Left: CT. Right: PSMA PET, same axial level, [18F]PSMA-1007 tracer. PET matrix 256×256, 2.7 mm in-plane voxel size.
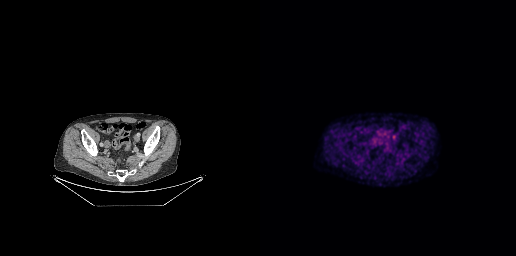
Coordinates are pixels of the whole 516×256 image, on the PET (right) panel. Small PSMA-avid focus (2 to 4 PET voxels across) near (center x, center y): (394, 136).